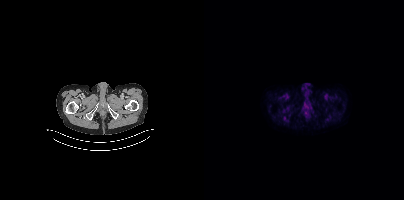
- Left: CT. Right: PSMA PET, same axial level, [18F]PSMA-1007 tracer
- acquired on Siemens Biograph mCT Flow 20
- PET matrix 200×200, 4.1 mm in-plane voxel size
Findings: No tumor lesions annotated on this slice.